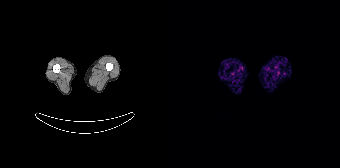
Findings: No PSMA-avid tumor lesions on this slice.
Technique: Paired axial CT (left) and PSMA PET (right), 68Ga tracer. acquired on Siemens Biograph 64-4R TruePoint. slice position z = -1390 mm. PET matrix 168×168, 4.1 mm in-plane voxel size.